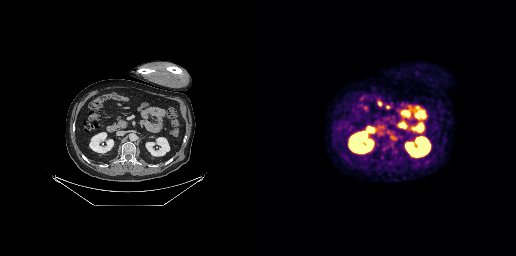
- Two-panel axial: CT | PSMA PET, 18F-PSMA tracer
- acquired on GE Discovery 690
Findings: No tumor lesions annotated on this slice.